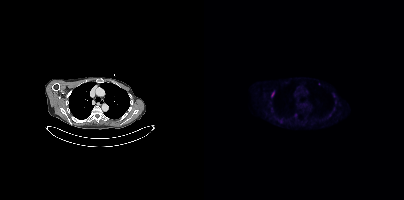
- Two-panel axial: CT | PSMA PET, 18F-PSMA tracer
- acquired on Siemens Biograph mCT Flow 20
Findings: Coordinates are pixels of the whole 404×200 image, on the PET (right) panel. PSMA-avid tumor lesion bounding box (x0, y0)-(x1, y1): (271, 91)-(274, 96). Small PSMA-avid focus (2 to 4 PET voxels across) near (center x, center y): (319, 83).